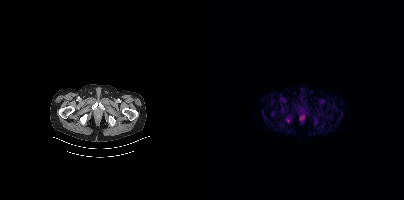
Findings: This slice has no annotated PSMA-avid lesion.
- Left: CT. Right: PSMA PET, same axial level, [18F]PSMA-1007 tracer
- acquired on Siemens Biograph mCT Flow 20
- slice position z = -113 mm
- PET matrix 200×200, 4.1 mm in-plane voxel size